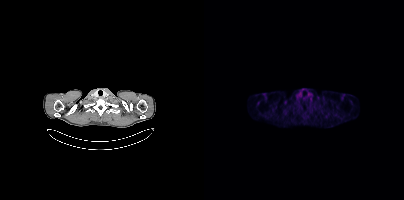
No PSMA-avid tumor lesions on this slice.